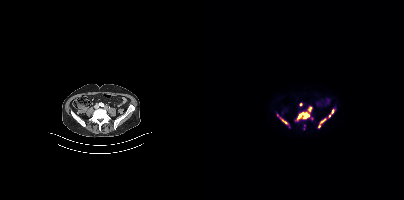
{"modality":"PSMA PET/CT","view":"axial","tracer":"[18F]PSMA-1007","image_size":[404,200],"boxes_on":"pet_panel","coord_format":"x0,y0,x1,y1","partial":true,"lesion_bboxes":[[297,112,309,119],[318,118,326,127],[328,109,333,117],[280,118,287,124],[308,107,311,111]],"small_foci_centers":[[300,104]]}